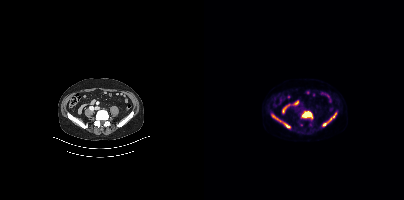
Coordinates are pixels of the whole 404×200 image, on the PET (right) panel. PSMA-avid tumor lesion bounding boxes (x0, y0)-(x1, y1): (302, 111)-(312, 118) / (272, 114)-(290, 128) / (323, 112)-(336, 125).